Technique: Left: CT. Right: PSMA PET, same axial level, 18F-PSMA tracer. slice position z = -868 mm. PET matrix 200×200, 4.1 mm in-plane voxel size.
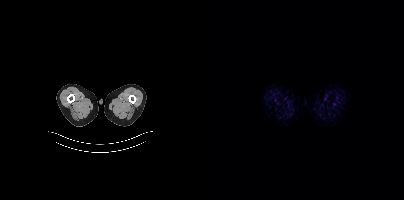
Findings: No tumor lesions annotated on this slice.